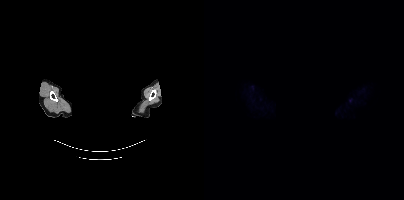
No tumor lesions annotated on this slice.
Privacy masking over the head, with the pixels inside a rectangle set to black.